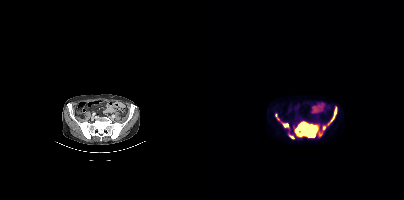
Left: CT. Right: PSMA PET, same axial level, 18F tracer. Acquired on Siemens Biograph mCT Flow 20. Slice 118 of 435. PET matrix 200×200, 4.1 mm in-plane voxel size.
Coordinates are pixels of the whole 404×200 image, on the PET (right) panel. PSMA-avid tumor lesion bounding boxes:
| # | x0 | y0 | x1 | y1 |
|---|---|---|---|---|
| 1 | 295 | 122 | 326 | 137 |
| 2 | 327 | 107 | 336 | 125 |
| 3 | 281 | 122 | 288 | 127 |
| 4 | 289 | 135 | 293 | 136 |
Small PSMA-avid foci (2 to 4 PET voxels across) near (center x, center y): (278, 119); (275, 115).